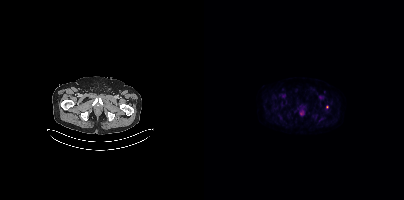
Technique: Left: CT. Right: PSMA PET, same axial level, [18F]PSMA-1007 tracer. acquired on Siemens Biograph mCT Flow 20. PET matrix 200×200, 4.1 mm in-plane voxel size.
Findings: Only PSMA-avid lesion pieces thinner than 2 PET voxels on this slice (not listed).